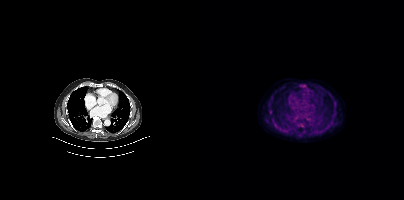
modality: PSMA PET/CT | tracer: [18F]PSMA-1007 | view: axial
Coordinates are pixels of the whole 404×200 image, on the PET (right) panel. Small PSMA-avid focus (2 to 4 PET voxels across) near (center x, center y): (301, 125).